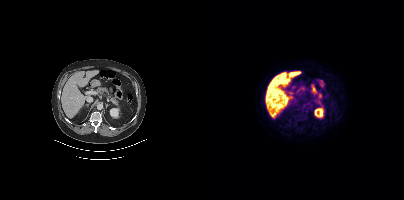
Only PSMA-avid lesion pieces thinner than 2 PET voxels on this slice (not listed).